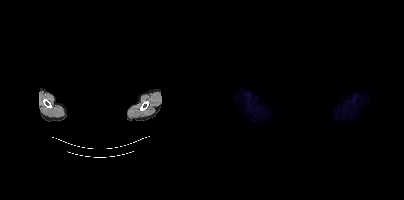
Face de-identified by blanking a block of the head.
This slice has no annotated PSMA-avid lesion.